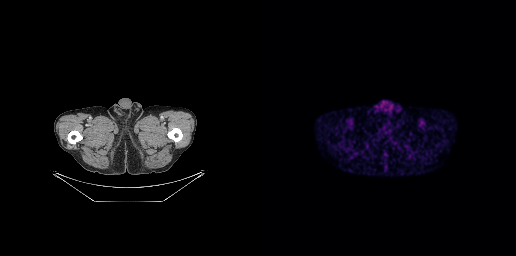
Technique: Left: CT. Right: PSMA PET, same axial level, [68Ga]Ga-PSMA-11 tracer. acquired on GE Discovery 690. PET matrix 256×256, 2.7 mm in-plane voxel size.
Findings: Negative for PSMA-avid disease on this slice.